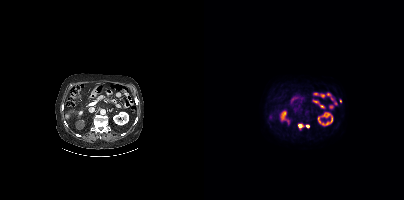
{"image_size":[404,200],"boxes_on":"pet_panel","coord_format":"x0,y0,x1,y1","lesion_bboxes":[],"small_foci_centers":[[307,126],[300,126]],"modality":"PSMA PET/CT","view":"axial","tracer":"18F-PSMA"}